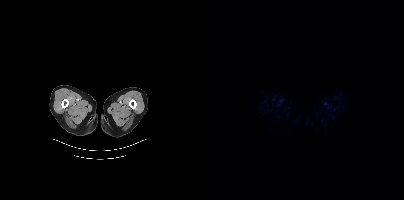
No PSMA-avid tumor lesions on this slice.
modality: PSMA PET/CT | tracer: 18F | view: axial | PET matrix: 200×200